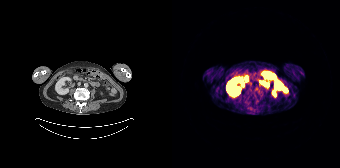
Left: CT. Right: PSMA PET, same axial level, [68Ga]Ga-PSMA-11 tracer. This slice has no annotated PSMA-avid lesion.